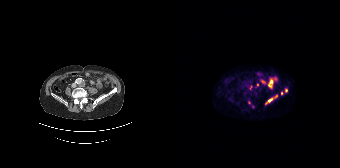
Two-panel axial: CT | PSMA PET, 68Ga-PSMA tracer. PET matrix 168×168, 4.1 mm in-plane voxel size. Coordinates are pixels of the whole 340×168 image, on the PET (right) panel. (showing 3 of 6 foci) PSMA-avid tumor lesion bounding box (x1, y1, x2, y2): x1=268 y1=95 x2=277 y2=102. Small PSMA-avid foci (2 to 4 PET voxels across) near (center x, center y): (286, 90); (257, 84).